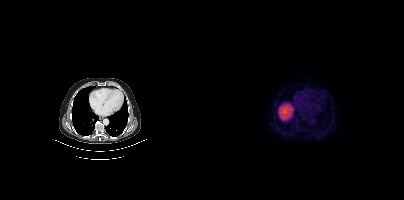
Technique: Paired axial CT (left) and PSMA PET (right), 18F-PSMA tracer. acquired on Siemens Biograph mCT Flow 20. slice position z = -1041 mm.
Findings: This slice has no annotated PSMA-avid lesion.